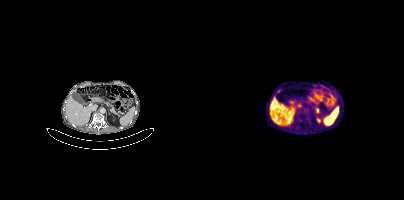
- Paired axial CT (left) and PSMA PET (right), 68Ga tracer
- slice position z = -760 mm
Findings: Coordinates are pixels of the whole 404×200 image, on the PET (right) panel. PSMA-avid tumor lesion bounding box (x0,y0,x1,y1): [315,107,319,113].